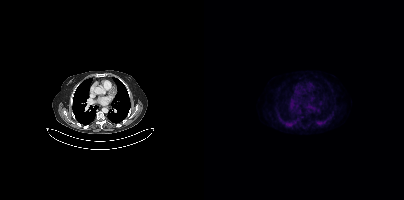
Two-panel axial: CT | PSMA PET, 18F-PSMA tracer. Slice position z = 326 mm. Negative for PSMA-avid disease on this slice.